Facial anatomy redacted by setting a rectangular region of the head to black.
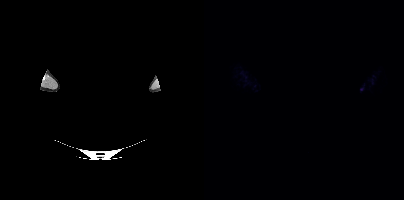
No PSMA-avid tumor lesions on this slice.